Two-panel axial: CT | PSMA PET, 68Ga tracer. Slice 109 of 189.
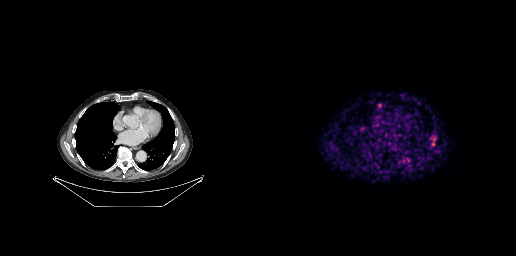
Coordinates are pixels of the whole 516×256 image, on the PET (right) panel. (showing 2 of 3 foci) Small PSMA-avid foci (2 to 4 PET voxels across) near (center x, center y): (379, 104) / (433, 134).